Technique: Paired axial CT (left) and PSMA PET (right), 18F-PSMA tracer. slice 382 of 462.
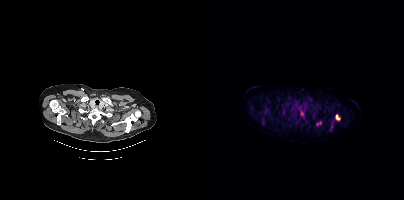
Findings: Coordinates are pixels of the whole 404×200 image, on the PET (right) panel. (showing 3 of 4 foci) PSMA-avid tumor lesion bounding boxes (x1, y1, x2, y2): x1=335 y1=114 x2=340 y2=120 / x1=299 y1=109 x2=304 y2=116 / x1=317 y1=122 x2=321 y2=125.